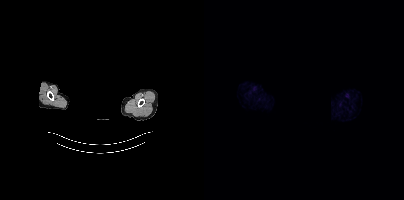
Technique: Left: CT. Right: PSMA PET, same axial level, [68Ga]Ga-PSMA-11 tracer.
Note: A rectangle over the head was blacked out to remove identifiable facial features.
Findings: This slice has no annotated PSMA-avid lesion.